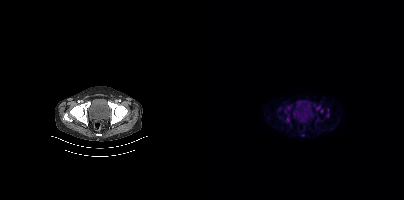
modality: PSMA PET/CT | tracer: [18F]PSMA-1007 | view: axial | PET matrix: 200×200
Coordinates are pixels of the whole 404×200 image, on the PET (right) panel. (showing 6 of 7 foci) PSMA-avid tumor lesion bounding boxes (x0,y0,x1,y1): [316,105,323,112], [286,115,289,121], [326,108,329,117]. Small PSMA-avid foci (2 to 4 PET voxels across) near (center x, center y): (288, 107), (285, 111), (279, 108).